Paired axial CT (left) and PSMA PET (right), [18F]PSMA-1007 tracer. Acquired on Siemens Biograph mCT Flow 20.
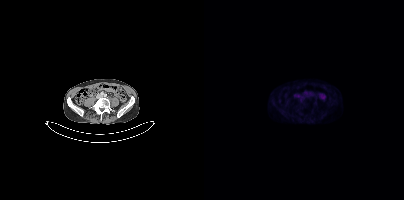
This slice has no annotated PSMA-avid lesion.